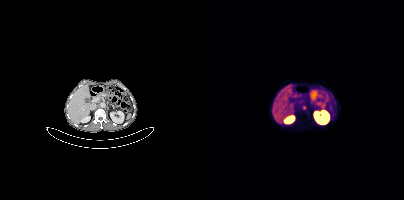
modality: PSMA PET/CT | tracer: [68Ga]Ga-PSMA-11 | view: axial
Coordinates are pixels of the whole 404×200 image, on the PET (right) panel. PSMA-avid tumor lesion bounding box (x0,y0,x1,y1): [302,105,306,109].